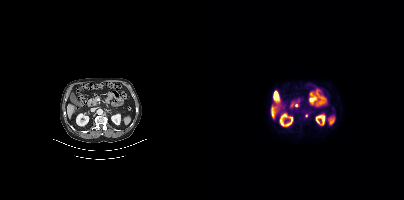
Left: CT. Right: PSMA PET, same axial level, [18F]PSMA-1007 tracer. Acquired on Siemens Biograph mCT Flow 20. PET matrix 200×200, 4.1 mm in-plane voxel size. Coordinates are pixels of the whole 404×200 image, on the PET (right) panel. Small PSMA-avid focus (2 to 4 PET voxels across) near (center x, center y): (306, 115).